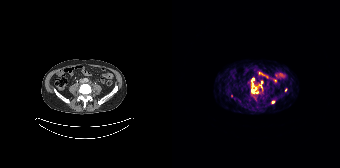
Findings: Coordinates are pixels of the whole 340×168 image, on the PET (right) panel. (showing 3 of 5 foci) PSMA-avid tumor lesion bounding boxes (x1, y1, x2, y2): x1=251 y1=85 x2=258 y2=93 / x1=259 y1=81 x2=262 y2=89. Small PSMA-avid focus (2 to 4 PET voxels across) near (center x, center y): (252, 79).
- Two-panel axial: CT | PSMA PET, [68Ga]Ga-PSMA-11 tracer
- PET matrix 168×168, 4.1 mm in-plane voxel size